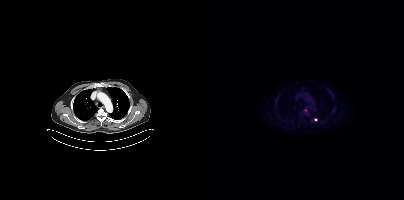
{"modality":"PSMA PET/CT","view":"axial","tracer":"18F","image_size":[404,200],"boxes_on":"pet_panel","coord_format":"x0,y0,x1,y1","lesion_bboxes":[],"small_foci_centers":[[332,96],[315,119]]}